Two-panel axial: CT | PSMA PET, 18F-PSMA tracer. PET matrix 200×200, 4.1 mm in-plane voxel size. The head region is masked for de-identification.
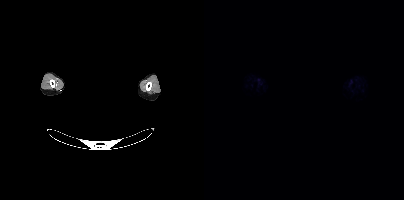
No tumor lesions annotated on this slice.